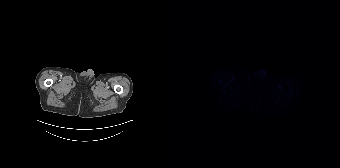
Paired axial CT (left) and PSMA PET (right), [18F]PSMA-1007 tracer. Acquired on Siemens Biograph 64-4R TruePoint. Slice 20 of 165. This slice has no annotated PSMA-avid lesion.